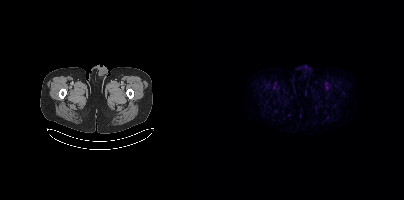
No PSMA-avid tumor lesions on this slice.